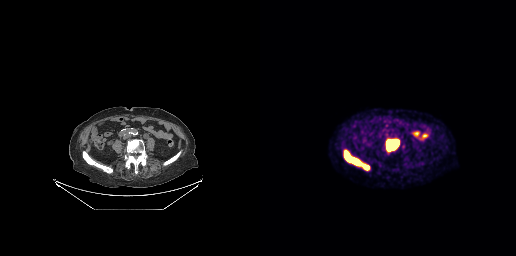
Coordinates are pixels of the whole 516×256 image, on the PET (right) panel. PSMA-avid tumor lesion bounding boxes (x0, y0)-(x1, y1): (344, 150)-(369, 170) / (386, 139)-(399, 151). Two-panel axial: CT | PSMA PET, 18F-PSMA tracer.